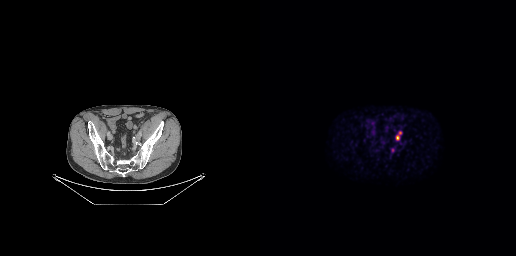
Coordinates are pixels of the whole 516×256 image, on the PET (right) panel. PSMA-avid tumor lesion bounding boxes (x0,y0,x1,y1): [396,131,401,140] [391,148,394,152].